Technique: Paired axial CT (left) and PSMA PET (right), 18F tracer. PET matrix 200×200, 4.1 mm in-plane voxel size.
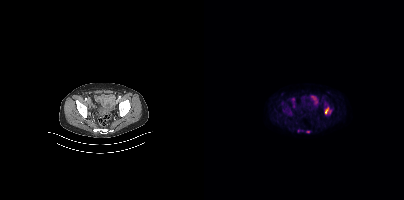
Findings: Coordinates are pixels of the whole 404×200 image, on the PET (right) panel. (showing 2 of 4 foci) PSMA-avid tumor lesion bounding box (x0, y0)-(x1, y1): (325, 107)-(328, 114). Small PSMA-avid focus (2 to 4 PET voxels across) near (center x, center y): (308, 131).